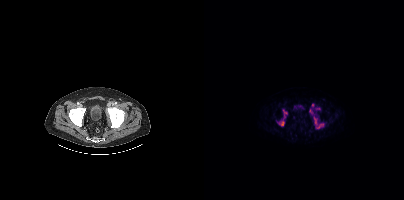
Coordinates are pixels of the whole 404×200 image, on the PET (right) panel. (showing 6 of 9 foci) PSMA-avid tumor lesion bounding boxes (x0, y0)-(x1, y1): (314, 116)-(324, 128) / (279, 121)-(284, 125) / (309, 109)-(313, 114). Small PSMA-avid foci (2 to 4 PET voxels across) near (center x, center y): (285, 112) / (316, 107) / (294, 106).